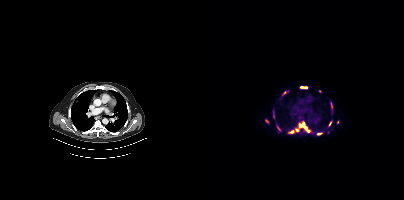
Coordinates are pixels of the whole 404×200 image, on the PET (right) panel. (showing 6 of 9 foci) PSMA-avid tumor lesion bounding boxes (x0, y0)-(x1, y1): (299, 122)-(309, 132) / (317, 132)-(322, 135) / (289, 130)-(293, 133) / (301, 87)-(307, 88). Small PSMA-avid foci (2 to 4 PET voxels across) near (center x, center y): (297, 130) / (330, 123).
modality: PSMA PET/CT | tracer: 18F | view: axial